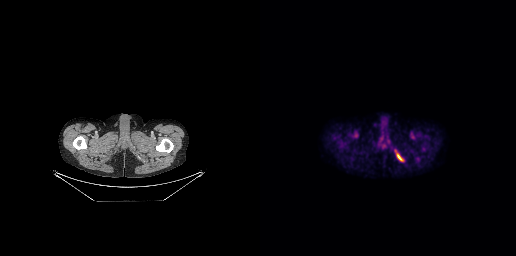
Technique: Left: CT. Right: PSMA PET, same axial level, 18F tracer. slice 60 of 299. PET matrix 256×256, 2.7 mm in-plane voxel size.
Findings: Coordinates are pixels of the whole 516×256 image, on the PET (right) panel. PSMA-avid tumor lesion bounding box (x0, y0)-(x1, y1): (397, 155)-(401, 159).